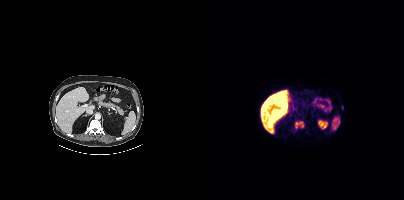
Coordinates are pixels of the whole 404×200 image, on the PET (right) panel. PSMA-avid tumor lesion bounding box (x1, y1, x2, y2): x1=294 y1=121 x2=303 y2=130. Small PSMA-avid focus (2 to 4 PET voxels across) near (center x, center y): (342, 107).